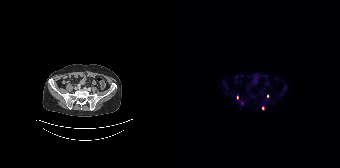
Paired axial CT (left) and PSMA PET (right), 18F tracer. Coordinates are pixels of the whole 340×168 image, on the PET (right) panel. Small PSMA-avid foci (2 to 4 PET voxels across) near (center x, center y): (263, 107); (267, 95); (237, 97); (241, 103).